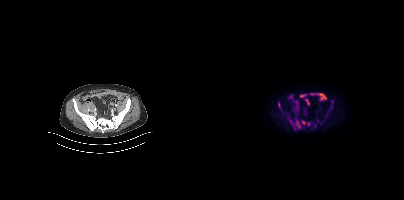
Paired axial CT (left) and PSMA PET (right), [18F]PSMA-1007 tracer.
Coordinates are pixels of the whole 404×200 image, on the PET (right) panel. PSMA-avid tumor lesion bounding boxes (partial; 2 more foci not listed):
| # | x0 | y0 | x1 | y1 |
|---|---|---|---|---|
| 1 | 296 | 120 | 300 | 128 |
| 2 | 302 | 120 | 305 | 124 |
| 3 | 278 | 103 | 280 | 108 |
Small PSMA-avid foci (2 to 4 PET voxels across) near (center x, center y): (308, 123); (332, 101).